- Paired axial CT (left) and PSMA PET (right), 68Ga tracer
- slice position z = -874 mm
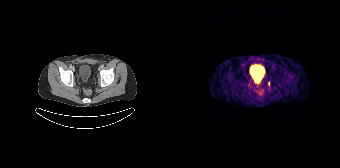
Findings: Coordinates are pixels of the whole 340×168 image, on the PET (right) panel. Small PSMA-avid focus (2 to 4 PET voxels across) near (center x, center y): (268, 83).